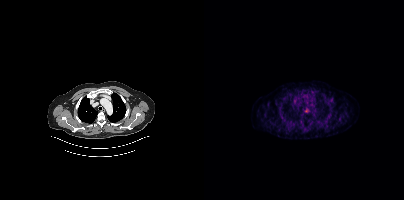
{"modality":"PSMA PET/CT","view":"axial","tracer":"[68Ga]Ga-PSMA-11","image_size":[404,200],"boxes_on":"pet_panel","coord_format":"x0,y0,x1,y1","psma_avid_lesions":false}